Technique: Paired axial CT (left) and PSMA PET (right), [18F]PSMA-1007 tracer.
Note: Face de-identified by blanking a block of the head.
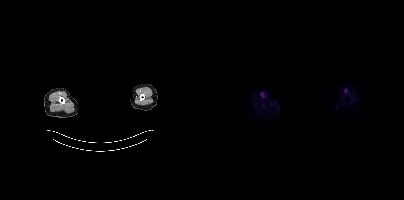
Findings: No tumor lesions annotated on this slice.